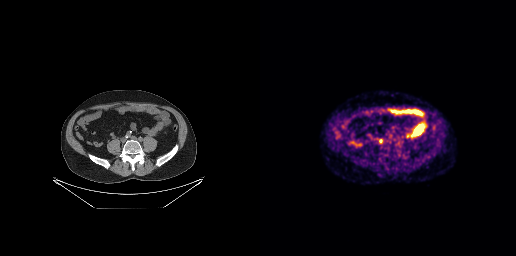
{"modality":"PSMA PET/CT","view":"axial","tracer":"[68Ga]Ga-PSMA-11","image_size":[516,256],"boxes_on":"pet_panel","coord_format":"x0,y0,x1,y1","lesion_bboxes":[[377,139,382,142]]}